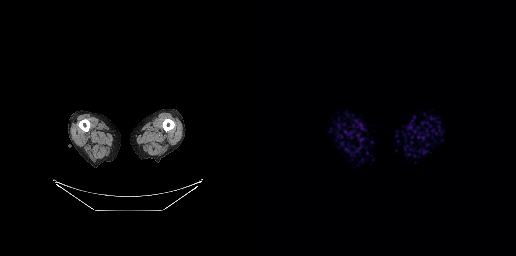
{"modality":"PSMA PET/CT","view":"axial","tracer":"18F-PSMA","image_size":[516,256],"boxes_on":"pet_panel","coord_format":"x0,y0,x1,y1","psma_avid_lesions":false}